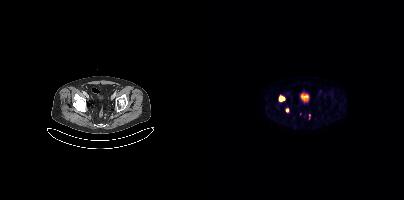
Coordinates are pixels of the whole 404×200 image, on the PET (right) panel. PSMA-avid tumor lesion bounding box (x0,y0,x1,y1): [279,97,284,100]. Small PSMA-avid focus (2 to 4 PET voxels across) near (center x, center y): (287, 110).